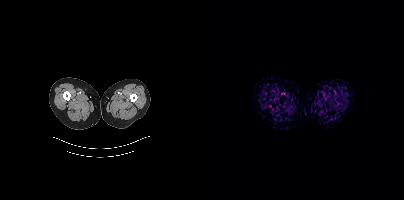
This slice has no annotated PSMA-avid lesion. Two-panel axial: CT | PSMA PET, 18F tracer. Slice 3 of 438. PET matrix 200×200, 4.1 mm in-plane voxel size.